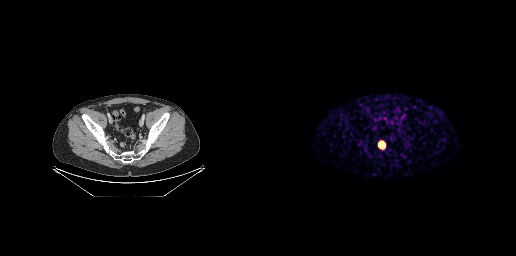
- Left: CT. Right: PSMA PET, same axial level, [68Ga]Ga-PSMA-11 tracer
- slice position z = -818 mm
- PET matrix 256×256, 2.7 mm in-plane voxel size
Findings: Coordinates are pixels of the whole 516×256 image, on the PET (right) panel. PSMA-avid tumor lesion bounding box (x0, y0)-(x1, y1): (379, 142)-(384, 148).